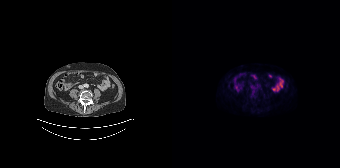
{"image_size":[340,168],"boxes_on":"pet_panel","coord_format":"x0,y0,x1,y1","psma_avid_lesions":false,"modality":"PSMA PET/CT","view":"axial","tracer":"[18F]PSMA-1007"}